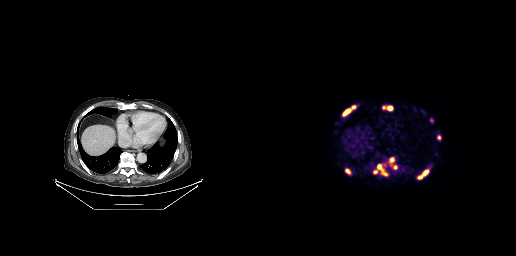
Coordinates are pixels of the whole 516×256 image, on the PET (right) panel. (showing 12 of 14 foci) PSMA-avid tumor lesion bounding boxes (x0, y0)-(x1, y1): (418, 169)-(428, 179) / (345, 169)-(351, 175) / (342, 109)-(347, 116) / (387, 106)-(392, 110) / (437, 135)-(441, 140) / (351, 106)-(355, 108). Small PSMA-avid foci (2 to 4 PET voxels across) near (center x, center y): (375, 171) / (395, 167) / (382, 171) / (431, 120) / (379, 166) / (391, 159).